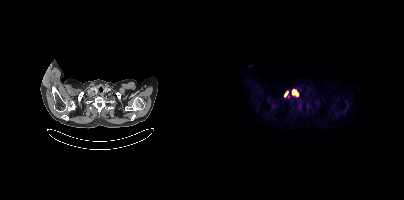
Coordinates are pixels of the whole 404×200 image, on the PET (right) panel. PSMA-avid tumor lesion bounding boxes (x0, y0)-(x1, y1): (292, 90)-(298, 95); (284, 91)-(287, 96).